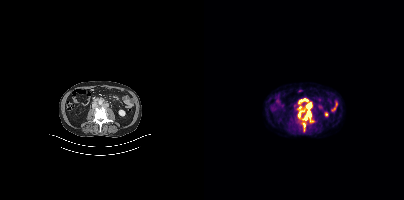
{"modality":"PSMA PET/CT","view":"axial","tracer":"[18F]PSMA-1007","image_size":[404,200],"boxes_on":"pet_panel","coord_format":"x0,y0,x1,y1","partial":true,"lesion_bboxes":[[302,110,313,121],[298,110,304,118],[306,103,311,108],[303,123,305,130]],"small_foci_centers":[[305,99],[301,100]]}